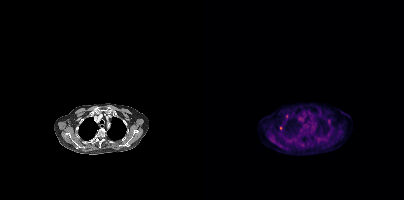
Left: CT. Right: PSMA PET, same axial level, [18F]PSMA-1007 tracer. Slice position z = 64 mm. PET matrix 200×200, 4.1 mm in-plane voxel size. Coordinates are pixels of the whole 404×200 image, on the PET (right) panel. (showing 4 of 5 foci) Small PSMA-avid foci (2 to 4 PET voxels across) near (center x, center y): (329, 120), (280, 128), (319, 139), (303, 143).